Technique: Left: CT. Right: PSMA PET, same axial level, 18F tracer. PET matrix 256×256, 2.7 mm in-plane voxel size.
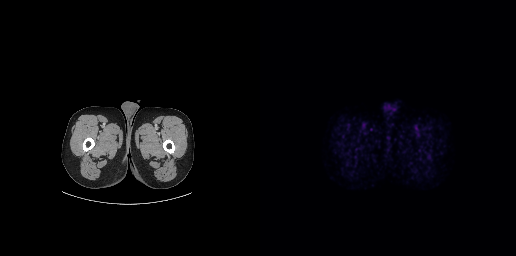
Findings: Negative for PSMA-avid disease on this slice.